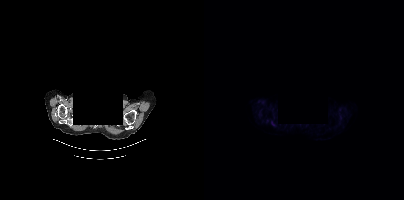
Coordinates are pixels of the whole 404×200 image, on the PET (right) panel. PSMA-avid tumor lesion bounding boxes:
| # | x0 | y0 | x1 | y1 |
|---|---|---|---|---|
| 1 | 271 | 120 | 276 | 126 |
Head region blanked for anonymization (face removed). Two-panel axial: CT | PSMA PET, 18F-PSMA tracer.